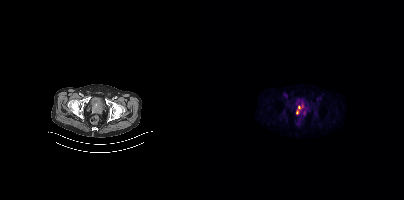
Coordinates are pixels of the whole 404×200 image, on the PET (right) panel. PSMA-avid tumor lesion bounding box (x0,y0,x1,y1): [296,106,300,114]. Left: CT. Right: PSMA PET, same axial level, 18F-PSMA tracer. Acquired on Siemens Biograph mCT Flow 20. PET matrix 200×200, 4.1 mm in-plane voxel size.